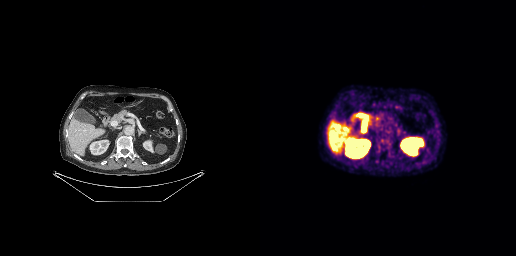
{"image_size":[516,256],"boxes_on":"pet_panel","coord_format":"x0,y0,x1,y1","psma_avid_lesions":false,"modality":"PSMA PET/CT","view":"axial","tracer":"[18F]PSMA-1007"}